Left: CT. Right: PSMA PET, same axial level, [18F]PSMA-1007 tracer.
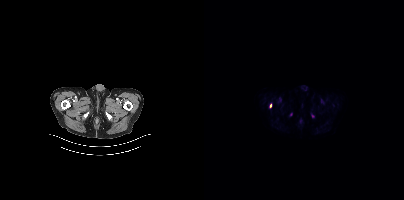
Coordinates are pixels of the whole 404×200 image, on the PET (right) panel. PSMA-avid tumor lesion bounding boxes:
| # | x0 | y0 | x1 | y1 |
|---|---|---|---|---|
| 1 | 269 | 103 | 271 | 107 |
Small PSMA-avid focus (2 to 4 PET voxels across) near (center x, center y): (312, 115).